- Left: CT. Right: PSMA PET, same axial level, 18F tracer
- slice position z = -873 mm
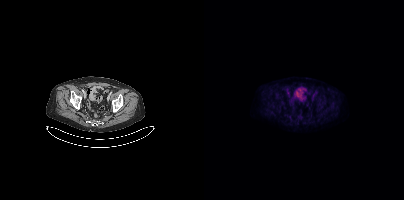
Findings: No tumor lesions annotated on this slice.